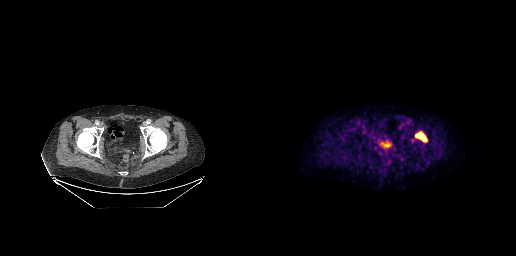
Coordinates are pixels of the whole 516×256 image, on the PET (right) panel. PSMA-avid tumor lesion bounding box (x0, y0)-(x1, y1): (415, 131)-(427, 142).
modality: PSMA PET/CT | tracer: 18F-PSMA | view: axial